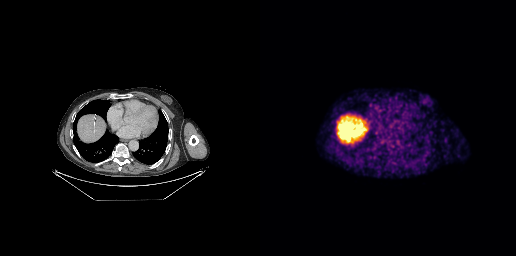
Left: CT. Right: PSMA PET, same axial level, [68Ga]Ga-PSMA-11 tracer. Acquired on GE Discovery 690. This slice has no annotated PSMA-avid lesion.